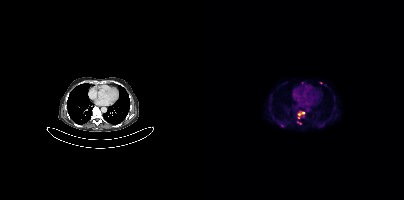
Left: CT. Right: PSMA PET, same axial level, [18F]PSMA-1007 tracer. Acquired on Siemens Biograph mCT Flow 20. Slice position z = -430 mm. PET matrix 200×200, 4.1 mm in-plane voxel size. Coordinates are pixels of the whole 404×200 image, on the PET (right) panel. (showing 6 of 8 foci) PSMA-avid tumor lesion bounding box (x1, y1, x2, y2): x1=297 y1=121 x2=301 y2=124. Small PSMA-avid foci (2 to 4 PET voxels across) near (center x, center y): (303, 112) / (299, 114) / (321, 82) / (298, 117) / (280, 124).